- Left: CT. Right: PSMA PET, same axial level, 18F-PSMA tracer
- acquired on Siemens Biograph mCT Flow 20
- slice 168 of 387
- PET matrix 200×200, 4.1 mm in-plane voxel size
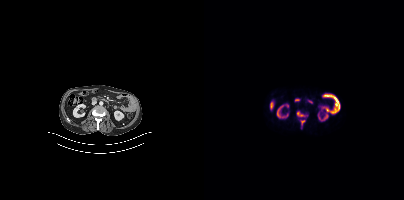
Findings: Coordinates are pixels of the whole 404×200 image, on the PET (right) panel. PSMA-avid tumor lesion bounding box (x1, y1, x2, y2): x1=297 y1=112 x2=302 y2=116. Small PSMA-avid focus (2 to 4 PET voxels across) near (center x, center y): (302, 121).